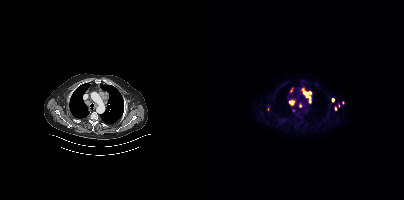
{"image_size":[404,200],"boxes_on":"pet_panel","coord_format":"x0,y0,x1,y1","partial":true,"lesion_bboxes":[[302,88,311,103],[289,100,294,105]],"small_foci_centers":[[333,99],[300,105],[291,89],[335,108]],"modality":"PSMA PET/CT","view":"axial","tracer":"[18F]PSMA-1007"}